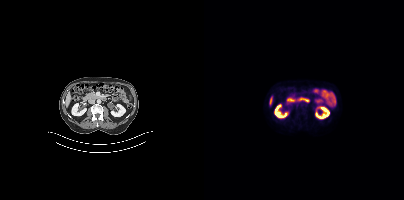
- Left: CT. Right: PSMA PET, same axial level, 18F tracer
- acquired on Siemens Biograph mCT Flow 20
- PET matrix 200×200, 4.1 mm in-plane voxel size
Findings: This slice has no annotated PSMA-avid lesion.